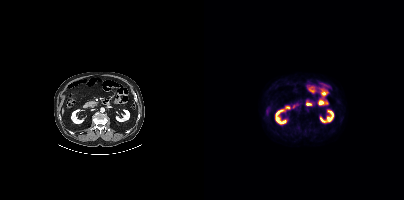
Technique: Left: CT. Right: PSMA PET, same axial level, 18F-PSMA tracer. slice 198 of 435.
Findings: Negative for PSMA-avid disease on this slice.